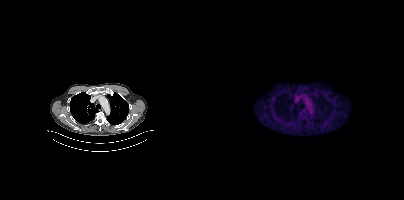
No PSMA-avid tumor lesions on this slice. Paired axial CT (left) and PSMA PET (right), 18F-PSMA tracer. Acquired on Siemens Biograph mCT Flow 20. Slice 307 of 407. PET matrix 200×200, 4.1 mm in-plane voxel size.